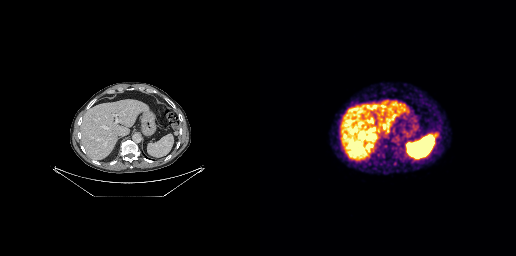
Left: CT. Right: PSMA PET, same axial level, [68Ga]Ga-PSMA-11 tracer. Acquired on GE Discovery 690. Slice position z = -542 mm. PET matrix 256×256, 2.7 mm in-plane voxel size.
Coordinates are pixels of the whole 516×256 image, on the PET (right) panel. PSMA-avid tumor lesion bounding boxes:
| # | x0 | y0 | x1 | y1 |
|---|---|---|---|---|
| 1 | 434 | 132 | 438 | 138 |